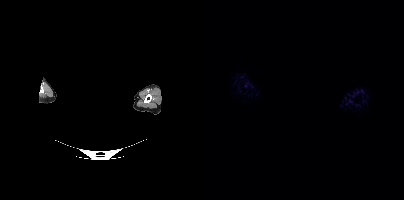
Findings: No PSMA-avid tumor lesions on this slice.
Technique: Paired axial CT (left) and PSMA PET (right), 18F-PSMA tracer.
Note: The head region is masked for de-identification.